modality: PSMA PET/CT | tracer: [68Ga]Ga-PSMA-11 | view: axial | PET matrix: 200×200
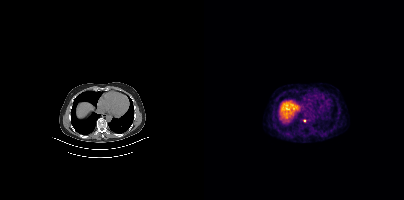
Coordinates are pixels of the whole 404×200 image, on the PET (right) panel. Small PSMA-avid focus (2 to 4 PET voxels across) near (center x, center y): (304, 120).